- Paired axial CT (left) and PSMA PET (right), 18F-PSMA tracer
- acquired on Siemens Biograph mCT Flow 20
- PET matrix 200×200, 4.1 mm in-plane voxel size
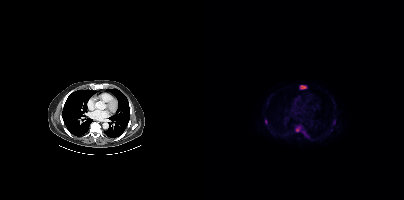
Findings: Coordinates are pixels of the whole 404×200 image, on the PET (right) panel. (showing 4 of 5 foci) PSMA-avid tumor lesion bounding boxes (x1, y1, x2, y2): x1=300 y1=85 x2=306 y2=89 / x1=295 y1=126 x2=300 y2=131 / x1=303 y1=131 x2=308 y2=137. Small PSMA-avid focus (2 to 4 PET voxels across) near (center x, center y): (266, 121).